- Paired axial CT (left) and PSMA PET (right), [18F]PSMA-1007 tracer
- slice 64 of 411
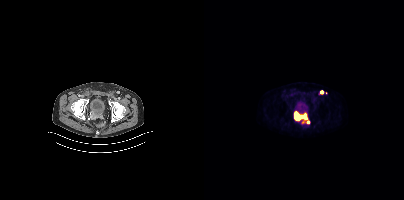
Findings: Coordinates are pixels of the whole 404×200 image, on the PET (right) panel. (showing 2 of 3 foci) PSMA-avid tumor lesion bounding boxes (x0, y0)-(x1, y1): (294, 111)-(310, 124) / (320, 90)-(323, 94).